Technique: Left: CT. Right: PSMA PET, same axial level, [18F]PSMA-1007 tracer. slice position z = -269 mm. PET matrix 200×200, 4.1 mm in-plane voxel size.
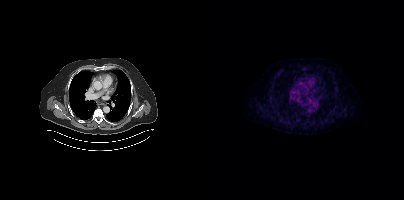
Findings: Coordinates are pixels of the whole 404×200 image, on the PET (right) panel. Small PSMA-avid focus (2 to 4 PET voxels across) near (center x, center y): (332, 111).